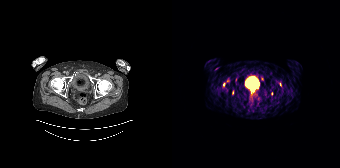
Findings: Coordinates are pixels of the whole 340×168 image, on the PET (right) panel. (showing 2 of 4 foci) Small PSMA-avid foci (2 to 4 PET voxels across) near (center x, center y): (223, 84); (280, 84).
- Two-panel axial: CT | PSMA PET, 68Ga-PSMA tracer
- acquired on Siemens Biograph 64-4R TruePoint
- slice 60 of 195
- PET matrix 168×168, 4.1 mm in-plane voxel size